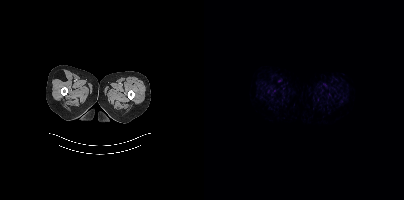
Paired axial CT (left) and PSMA PET (right), 18F tracer. Slice 13 of 413. This slice has no annotated PSMA-avid lesion.